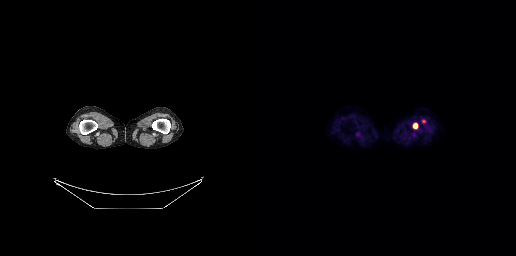
modality: PSMA PET/CT | tracer: [18F]PSMA-1007 | view: axial | PET matrix: 256×256
Coordinates are pixels of the whole 516×256 image, on the PET (right) panel. PSMA-avid tumor lesion bounding box (x0, y0)-(x1, y1): (413, 123)-(417, 128).